- Paired axial CT (left) and PSMA PET (right), 68Ga-PSMA tracer
- slice position z = -830 mm
- PET matrix 256×256, 2.7 mm in-plane voxel size
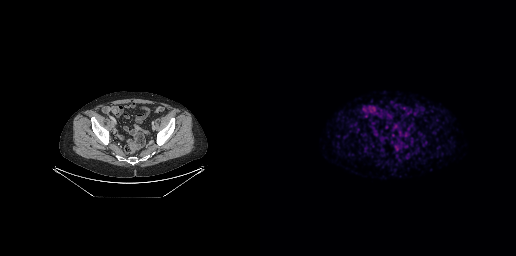
Findings: This slice has no annotated PSMA-avid lesion.